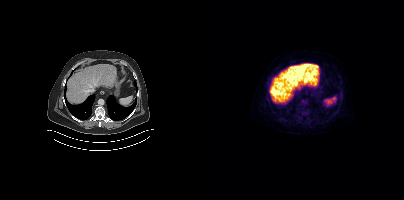
{"modality":"PSMA PET/CT","view":"axial","tracer":"18F","image_size":[404,200],"boxes_on":"pet_panel","coord_format":"x0,y0,x1,y1","lesion_bboxes":[[338,94,343,99]]}